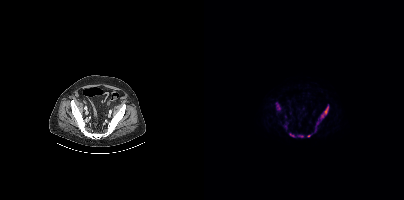
Findings: Coordinates are pixels of the whole 404×200 image, on the PET (right) panel. (showing 6 of 7 foci) PSMA-avid tumor lesion bounding boxes (x1, y1, x2, y2): x1=315 y1=104 x2=329 y2=131 | x1=276 y1=102 x2=280 y2=110 | x1=289 y1=133 x2=295 y2=137 | x1=297 y1=135 x2=303 y2=137 | x1=307 y1=134 x2=311 y2=137. Small PSMA-avid focus (2 to 4 PET voxels across) near (center x, center y): (285, 126).
- Two-panel axial: CT | PSMA PET, 18F-PSMA tracer
- acquired on Siemens Biograph mCT Flow 20
- slice position z = -1577 mm
- PET matrix 200×200, 4.1 mm in-plane voxel size